Left: CT. Right: PSMA PET, same axial level, 18F tracer. Acquired on Siemens Biograph mCT Flow 20. PET matrix 200×200, 4.1 mm in-plane voxel size.
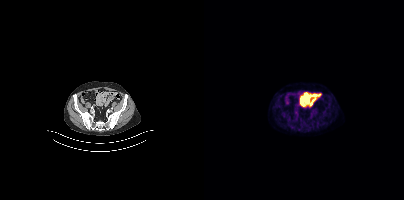
No tumor lesions annotated on this slice.